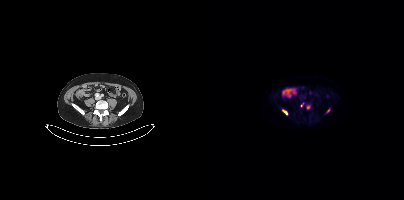
- Two-panel axial: CT | PSMA PET, 18F-PSMA tracer
- acquired on Siemens Biograph mCT Flow 20
Findings: Coordinates are pixels of the whole 404×200 image, on the PET (right) panel. PSMA-avid tumor lesion bounding boxes (x0,y0,x1,y1): [282,110,287,114]; [326,109,330,113].